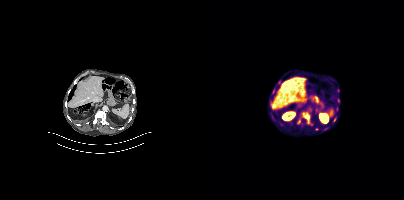
Coordinates are pixels of the whole 404×200 image, on the PET (right) panel. (showing 3 of 4 foci) PSMA-avid tumor lesion bounding boxes (x0, y0)-(x1, y1): (304, 114)-(310, 121); (272, 89)-(274, 93). Small PSMA-avid focus (2 to 4 PET voxels across) near (center x, center y): (334, 120).
modality: PSMA PET/CT | tracer: 18F-PSMA | view: axial | PET matrix: 200×200